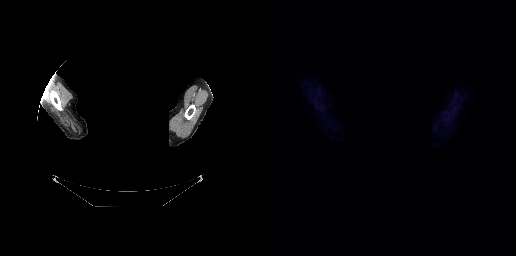
{"image_size":[516,256],"boxes_on":"pet_panel","coord_format":"x0,y0,x1,y1","psma_avid_lesions":false,"de-identification":"face masked with black rectangle","modality":"PSMA PET/CT","view":"axial","tracer":"18F-PSMA"}